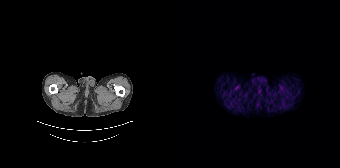
{"modality":"PSMA PET/CT","view":"axial","tracer":"68Ga","image_size":[340,168],"boxes_on":"pet_panel","coord_format":"x0,y0,x1,y1","psma_avid_lesions":false}